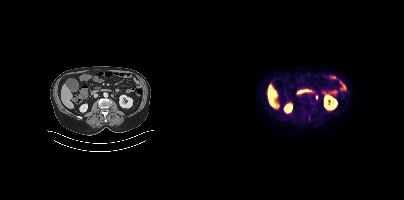
modality: PSMA PET/CT | tracer: [18F]PSMA-1007 | view: axial
Coordinates are pixels of the whole 404×200 image, on the PET (right) panel. Small PSMA-avid focus (2 to 4 PET voxels across) near (center x, center y): (316, 97).